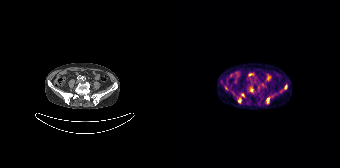
modality: PSMA PET/CT | tracer: 68Ga | view: axial
Coordinates are pixels of the whole 340×168 image, on the PET (right) panel. (showing 7 of 9 foci) PSMA-avid tumor lesion bounding boxes (x0, y0)-(x1, y1): (266, 97)-(269, 103) | (238, 98)-(241, 102) | (225, 86)-(227, 90). Small PSMA-avid foci (2 to 4 PET voxels across) near (center x, center y): (251, 89) | (242, 95) | (285, 86) | (264, 85).